modality: PSMA PET/CT | tracer: 68Ga | view: axial
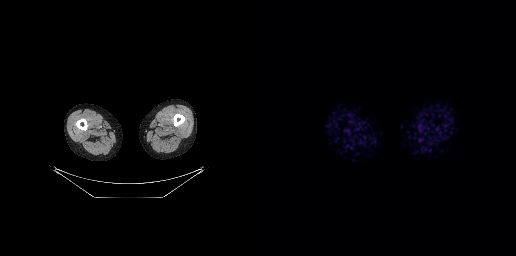
No tumor lesions annotated on this slice.